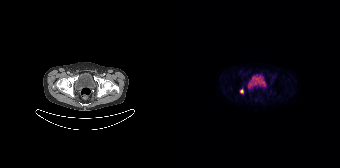
Coordinates are pixels of the whole 340×168 image, on the PET (right) panel. PSMA-avid tumor lesion bounding box (x0, y0)-(x1, y1): (240, 89)-(243, 93).
modality: PSMA PET/CT | tracer: [18F]PSMA-1007 | view: axial